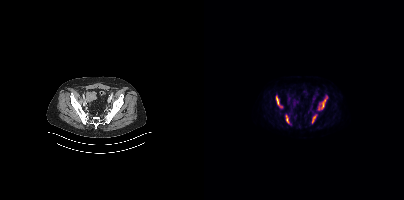
Coordinates are pixels of the whole 404×200 image, on the PET (right) panel. PSMA-avid tumor lesion bounding boxes (x1, y1, x2, y2): x1=318 y1=97 x2=327 y2=109 / x1=276 y1=96 x2=279 y2=104 / x1=286 y1=115 x2=288 y2=122 / x1=312 y1=116 x2=315 y2=121. Two-panel axial: CT | PSMA PET, 18F tracer. Acquired on Siemens Biograph mCT Flow 20. PET matrix 200×200, 4.1 mm in-plane voxel size.